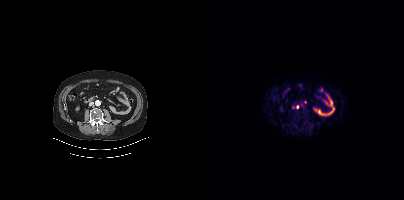
modality: PSMA PET/CT | tracer: 18F | view: axial
Coordinates are pixels of the whole 404×200 image, on the PET (right) panel. Small PSMA-avid foci (2 to 4 PET voxels across) near (center x, center y): (305, 102) | (297, 106) | (292, 107).